Paired axial CT (left) and PSMA PET (right), 68Ga tracer.
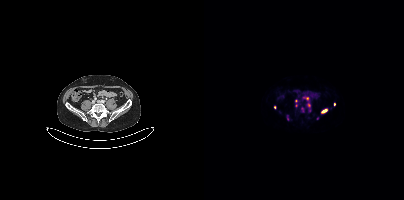
Coordinates are pixels of the whole 404×200 image, on the PET (right) panel. PSMA-avid tumor lesion bounding boxes:
| # | x0 | y0 | x1 | y1 |
|---|---|---|---|---|
| 1 | 307 | 104 | 311 | 112 |
| 2 | 303 | 97 | 309 | 100 |
| 3 | 322 | 109 | 326 | 112 |
| 4 | 287 | 115 | 288 | 120 |
Small PSMA-avid foci (2 to 4 PET voxels across) near (center x, center y): (302, 109); (296, 105); (274, 107); (334, 104); (295, 100); (317, 118).